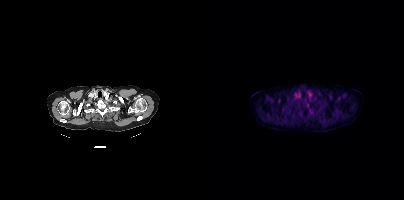
{"modality":"PSMA PET/CT","view":"axial","tracer":"18F","image_size":[404,200],"boxes_on":"pet_panel","coord_format":"x0,y0,x1,y1","psma_avid_lesions":false}